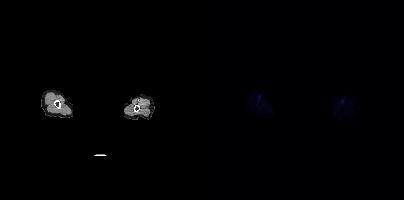
Technique: Paired axial CT (left) and PSMA PET (right), 18F tracer. acquired on Siemens Biograph mCT Flow 20. slice position z = -228 mm. PET matrix 200×200, 4.1 mm in-plane voxel size.
Note: The face region was removed for patient privacy by blanking a rectangle over the head.
Findings: This slice has no annotated PSMA-avid lesion.